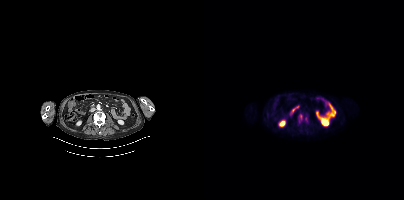
{"modality":"PSMA PET/CT","view":"axial","tracer":"[18F]PSMA-1007","image_size":[404,200],"boxes_on":"pet_panel","coord_format":"x0,y0,x1,y1","lesion_bboxes":[[299,113,303,121],[305,116,307,121]]}